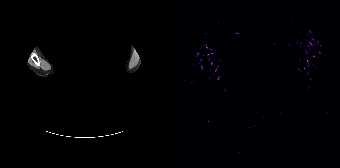
{"modality":"PSMA PET/CT","view":"axial","tracer":"68Ga","image_size":[340,168],"boxes_on":"pet_panel","coord_format":"x0,y0,x1,y1","de-identification":"privacy mask over head","psma_avid_lesions":false}